Technique: Two-panel axial: CT | PSMA PET, 68Ga tracer. acquired on Siemens Biograph 64-4R TruePoint. slice 185 of 195.
Note: Any black rectangle over the head is a privacy mask, not anatomy.
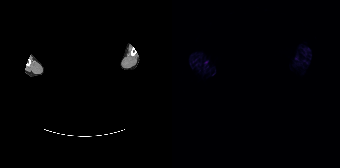
Findings: No PSMA-avid tumor lesions on this slice.